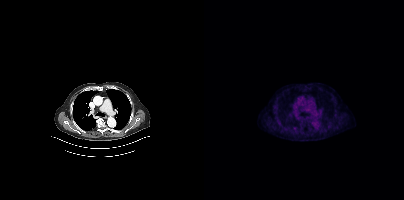
{"modality":"PSMA PET/CT","view":"axial","tracer":"18F-PSMA","image_size":[404,200],"boxes_on":"pet_panel","coord_format":"x0,y0,x1,y1","partial":true,"lesion_bboxes":[]}